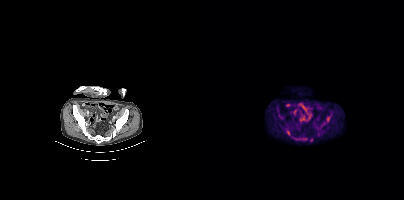
Coordinates are pixels of the whole 404×200 image, on the PET (right) panel. (showing 3 of 4 foci) PSMA-avid tumor lesion bounding box (x0,y0,x1,y1): [292,136,307,140]. Small PSMA-avid foci (2 to 4 PET voxels across) near (center x, center y): (328, 119) (311, 139).